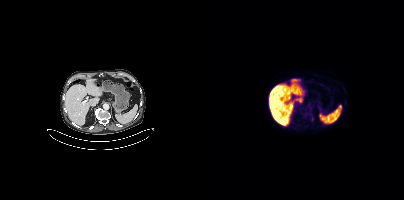
Two-panel axial: CT | PSMA PET, 18F-PSMA tracer. Coordinates are pixels of the whole 404×200 image, on the PET (right) panel. Small PSMA-avid focus (2 to 4 PET voxels across) near (center x, center y): (305, 113).